modality: PSMA PET/CT | tracer: [18F]PSMA-1007 | view: axial
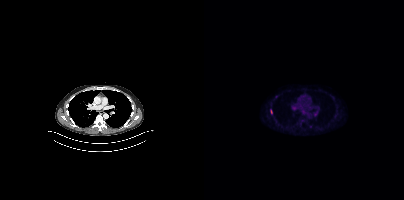
Coordinates are pixels of the whole 404×200 image, on the PET (right) panel. (showing 1 of 3 foci) Small PSMA-avid focus (2 to 4 PET voxels across) near (center x, center y): (271, 111).